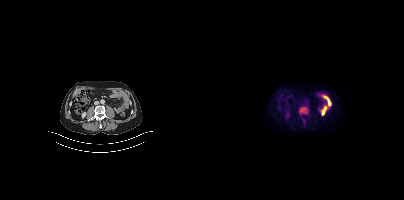
{"modality":"PSMA PET/CT","view":"axial","tracer":"18F-PSMA","image_size":[404,200],"boxes_on":"pet_panel","coord_format":"x0,y0,x1,y1","lesion_bboxes":[[300,107,307,113]]}